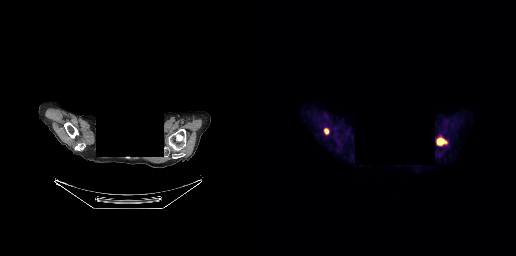
deidentification: head region blacked out before release | modality: PSMA PET/CT | tracer: [18F]PSMA-1007 | view: axial
Coordinates are pixels of the whole 516×256 image, on the PET (right) panel. PSMA-avid tumor lesion bounding boxes (x1, y1, x2, y2): x1=437 y1=138 x2=446 y2=145; x1=324 y1=128 x2=328 y2=134.